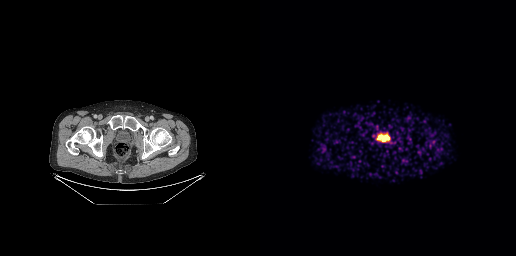
{"modality":"PSMA PET/CT","view":"axial","tracer":"68Ga-PSMA","image_size":[516,256],"boxes_on":"pet_panel","coord_format":"x0,y0,x1,y1","psma_avid_lesions":false}